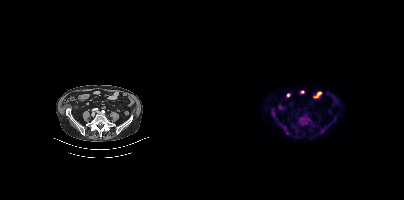
Coordinates are pixels of the whole 404×200 image, on the PET (right) panel. PSMA-avid tumor lesion bounding boxes (x1, y1, x2, y2): x1=299 y1=115 x2=309 y2=125; x1=280 y1=123 x2=285 y2=131. Small PSMA-avid focus (2 to 4 PET voxels across) near (center x, center y): (276, 119). Two-panel axial: CT | PSMA PET, 18F tracer.